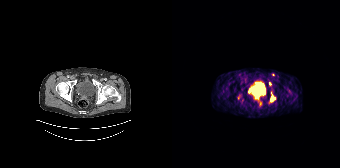
Coordinates are pixels of the whole 340×168 image, on the PET (right) panel. (showing 3 of 4 foci) PSMA-avid tumor lesion bounding box (x0,y0,x1,y1): [271,95,275,101]. Small PSMA-avid foci (2 to 4 PET voxels across) near (center x, center y): (273, 74), (269, 83). Left: CT. Right: PSMA PET, same axial level, [68Ga]Ga-PSMA-11 tracer. Slice position z = -940 mm. PET matrix 168×168, 4.1 mm in-plane voxel size.